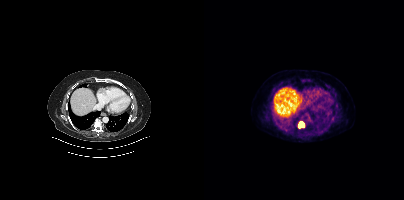
Coordinates are pixels of the whole 404×200 image, on the PET (right) panel. PSMA-avid tumor lesion bounding box (x0, y0)-(x1, y1): (298, 121)-(304, 127).
modality: PSMA PET/CT | tracer: [18F]PSMA-1007 | view: axial | PET matrix: 200×200